A rectangular block over the head has been blanked out for de-identification.
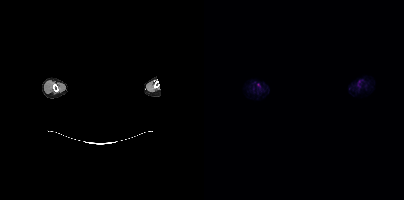
This slice has no annotated PSMA-avid lesion.